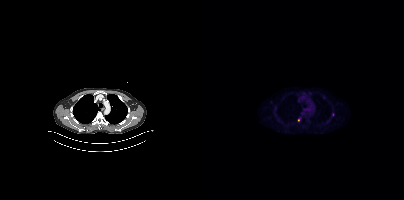
Coordinates are pixels of the whole 404×200 image, on the PET (right) panel. Small PSMA-avid foci (2 to 4 PET voxels across) near (center x, center y): (333, 114); (298, 120). Left: CT. Right: PSMA PET, same axial level, [18F]PSMA-1007 tracer.